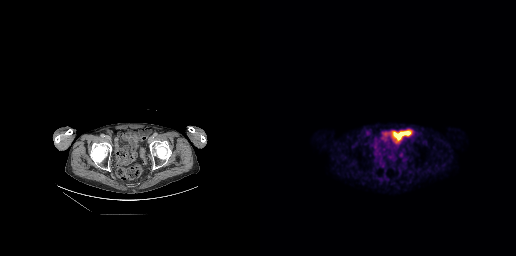
{"image_size":[516,256],"boxes_on":"pet_panel","coord_format":"x0,y0,x1,y1","psma_avid_lesions":false,"modality":"PSMA PET/CT","view":"axial","tracer":"[18F]PSMA-1007"}